Technique: Left: CT. Right: PSMA PET, same axial level, 18F-PSMA tracer. slice position z = -434 mm.
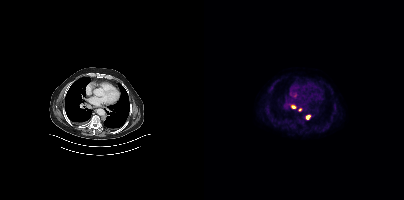
Findings: Coordinates are pixels of the whole 404×200 image, on the PET (right) panel. PSMA-avid tumor lesion bounding box (x1, y1, x2, y2): x1=306 y1=115 x2=310 y2=119. Small PSMA-avid foci (2 to 4 PET voxels across) near (center x, center y): (293, 107) / (299, 109).